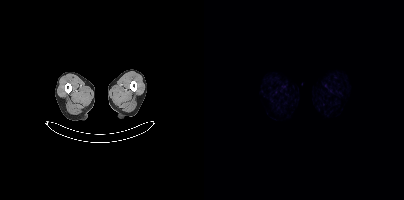
No tumor lesions annotated on this slice. Paired axial CT (left) and PSMA PET (right), 18F-PSMA tracer. Slice 8 of 448. PET matrix 200×200, 4.1 mm in-plane voxel size.